Left: CT. Right: PSMA PET, same axial level, 18F-PSMA tracer. Acquired on Siemens Biograph mCT Flow 20. PET matrix 200×200, 4.1 mm in-plane voxel size.
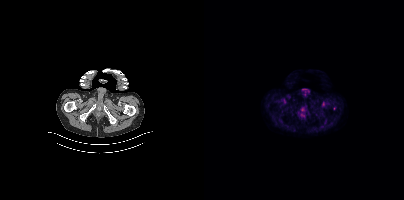
Only PSMA-avid lesion pieces thinner than 2 PET voxels on this slice (not listed).